Paired axial CT (left) and PSMA PET (right), 68Ga-PSMA tracer. Acquired on Siemens Biograph 64-4R TruePoint. Slice 146 of 195.
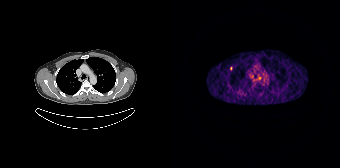
Coordinates are pixels of the whole 340×168 image, on the PET (right) panel. Small PSMA-avid focus (2 to 4 PET voxels across) near (center x, center y): (230, 68).